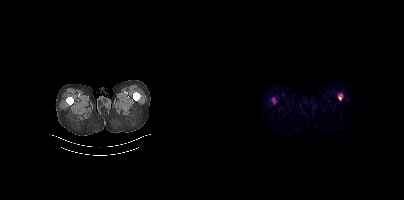
- Left: CT. Right: PSMA PET, same axial level, 68Ga tracer
- acquired on Siemens Biograph mCT Flow 20
- slice 14 of 397
- PET matrix 200×200, 4.1 mm in-plane voxel size
Findings: No tumor lesions annotated on this slice.